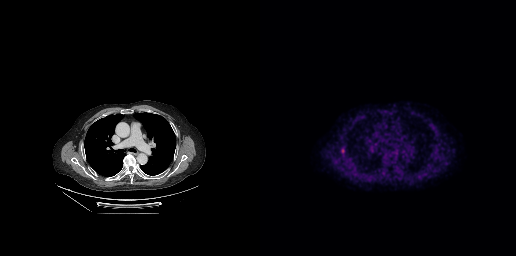
Coordinates are pixels of the whole 516×256 image, on the PET (right) panel. PSMA-avid tumor lesion bounding boxes (x0,y0,x1,y1): [340,146,345,154], [344,161,349,167]. Small PSMA-avid focus (2 to 4 PET voxels across) near (center x, center y): (432, 126).